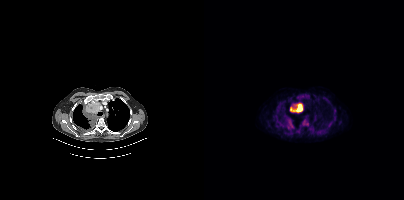
Coordinates are pixels of the whole 404×200 image, on the PET (right) panel. PSMA-avid tumor lesion bounding boxes (x1, y1, x2, y2): x1=290 y1=103 x2=302 y2=112; x1=284 y1=120 x2=293 y2=127; x1=302 y1=119 x2=308 y2=126; x1=298 y1=94 x2=304 y2=97.